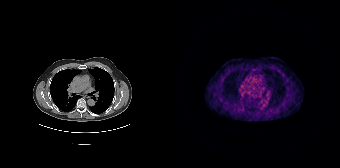
Left: CT. Right: PSMA PET, same axial level, 68Ga tracer. Acquired on Siemens Biograph 64-4R TruePoint. Slice 138 of 195. No tumor lesions annotated on this slice.